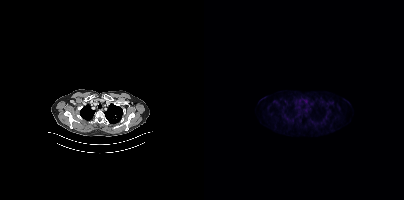
{"modality":"PSMA PET/CT","view":"axial","tracer":"18F-PSMA","image_size":[404,200],"boxes_on":"pet_panel","coord_format":"x0,y0,x1,y1","psma_avid_lesions":false}